- Two-panel axial: CT | PSMA PET, 18F tracer
- slice 49 of 401
- PET matrix 200×200, 4.1 mm in-plane voxel size
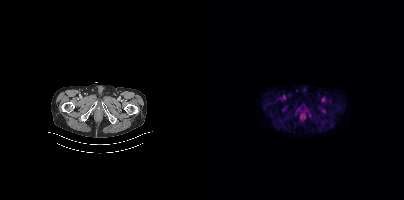
Findings: This slice has no annotated PSMA-avid lesion.